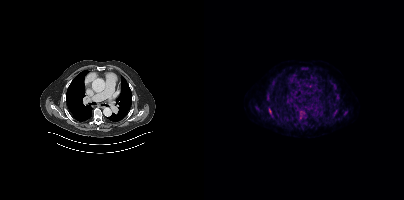
Left: CT. Right: PSMA PET, same axial level, [18F]PSMA-1007 tracer. Slice position z = -356 mm. PET matrix 200×200, 4.1 mm in-plane voxel size.
Coordinates are pixels of the whole 404×200 image, on the PET (right) panel. PSMA-avid tumor lesion bounding boxes:
| # | x0 | y0 | x1 | y1 |
|---|---|---|---|---|
| 1 | 297 | 111 | 307 | 121 |
| 2 | 332 | 109 | 337 | 115 |
| 3 | 270 | 81 | 275 | 86 |
| 4 | 267 | 89 | 271 | 94 |
| 5 | 303 | 67 | 308 | 70 |
| 6 | 336 | 95 | 339 | 99 |
| 7 | 331 | 81 | 336 | 85 |
| 8 | 269 | 108 | 271 | 114 |
Small PSMA-avid foci (2 to 4 PET voxels across) near (center x, center y): (257, 108); (345, 113).